- Two-panel axial: CT | PSMA PET, [18F]PSMA-1007 tracer
- slice position z = -843 mm
- PET matrix 256×256, 2.7 mm in-plane voxel size
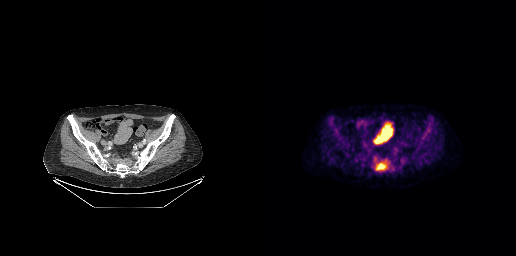
Findings: Coordinates are pixels of the whole 516×256 image, on the PET (right) panel. PSMA-avid tumor lesion bounding box (x0, y0)-(x1, y1): (376, 163)-(385, 169).